Technique: Left: CT. Right: PSMA PET, same axial level, 68Ga tracer. acquired on Siemens Biograph 64-4R TruePoint.
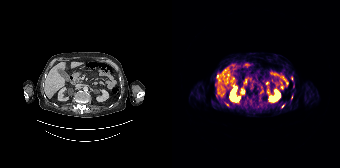
Findings: Coordinates are pixels of the whole 340×168 image, on the PET (right) panel. (showing 5 of 6 foci) PSMA-avid tumor lesion bounding box (x0,y0,x1,y1): [225,102,229,106]. Small PSMA-avid foci (2 to 4 PET voxels across) near (center x, center y): (217, 76); (216, 96); (291, 97); (282, 106).